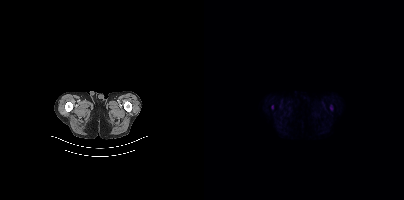
Only PSMA-avid lesion pieces thinner than 2 PET voxels on this slice (not listed).